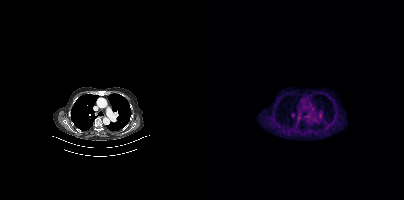
This slice has no annotated PSMA-avid lesion. Two-panel axial: CT | PSMA PET, 68Ga tracer. Slice 288 of 405. PET matrix 200×200, 4.1 mm in-plane voxel size.